Privacy masking over the head, with the pixels inside a rectangle set to black. Two-panel axial: CT | PSMA PET, [18F]PSMA-1007 tracer. Acquired on Siemens Biograph mCT Flow 20. Slice 416 of 450. PET matrix 200×200, 4.1 mm in-plane voxel size.
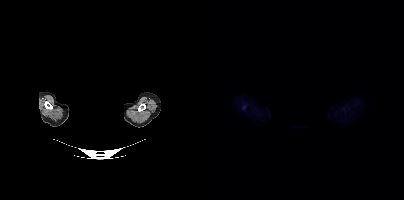
Coordinates are pixels of the whole 404×200 image, on the PET (right) panel. Small PSMA-avid focus (2 to 4 PET voxels across) near (center x, center y): (243, 107).